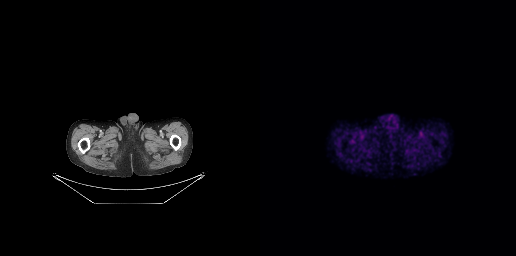
This slice has no annotated PSMA-avid lesion.